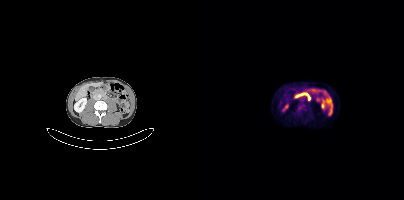
Technique: Left: CT. Right: PSMA PET, same axial level, 18F-PSMA tracer. acquired on Siemens Biograph mCT Flow 20. slice 161 of 417. PET matrix 200×200, 4.1 mm in-plane voxel size.
Findings: Coordinates are pixels of the whole 404×200 image, on the PET (right) panel. PSMA-avid tumor lesion bounding box (x1, y1, x2, y2): x1=298 y1=105 x2=304 y2=110.